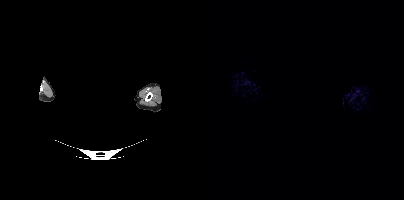
Negative for PSMA-avid disease on this slice.
modality: PSMA PET/CT | tracer: 18F | view: axial | PET matrix: 200×200 | deidentification: face masked with black rectangle